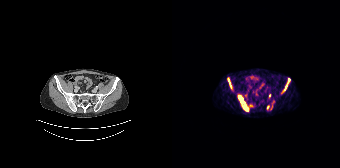
Coordinates are pixels of the whole 340×168 image, on the PET (right) panel. PSMA-avid tumor lesion bounding boxes (x0, y0)-(x1, y1): (238, 95)-(248, 110) / (282, 78)-(290, 92) / (228, 80)-(231, 88) / (267, 105)-(269, 109) / (271, 105)-(272, 109). Small PSMA-avid foci (2 to 4 PET voxels across) near (center x, center y): (273, 102) / (269, 95). Paired axial CT (left) and PSMA PET (right), 68Ga tracer. PET matrix 168×168, 4.1 mm in-plane voxel size.